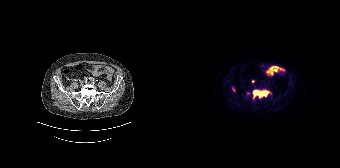
Coordinates are pixels of the whole 340×168 image, on the PET (right) panel. (showing 4 of 6 foci) PSMA-avid tumor lesion bounding boxes (x0,y0,x1,y1): [252,89,271,99], [232,87,235,91], [246,92,250,94]. Small PSMA-avid focus (2 to 4 PET voxels across) near (center x, center y): (253, 81).